Technique: Paired axial CT (left) and PSMA PET (right), 18F tracer. acquired on Siemens Biograph mCT Flow 20. PET matrix 200×200, 4.1 mm in-plane voxel size.
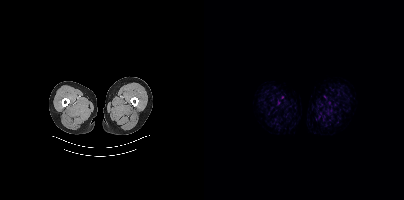
Findings: This slice has no annotated PSMA-avid lesion.